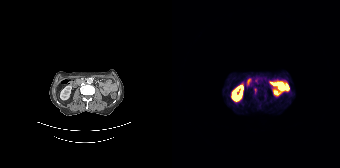
{"modality":"PSMA PET/CT","view":"axial","tracer":"68Ga","image_size":[340,168],"boxes_on":"pet_panel","coord_format":"x0,y0,x1,y1","lesion_bboxes":[],"small_foci_centers":[[254,89]]}